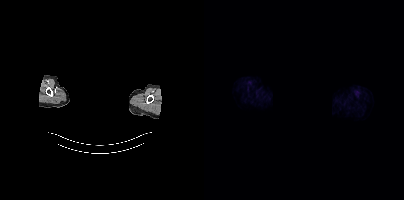
Technique: Paired axial CT (left) and PSMA PET (right), 18F-PSMA tracer. acquired on Siemens Biograph mCT Flow 20. PET matrix 200×200, 4.1 mm in-plane voxel size.
Note: A rectangular block over the head has been blanked out for de-identification.
Findings: Negative for PSMA-avid disease on this slice.